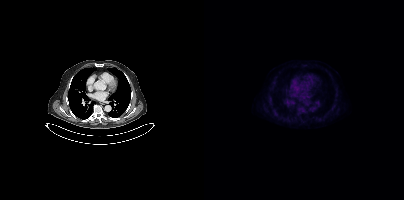
- Two-panel axial: CT | PSMA PET, 18F-PSMA tracer
Findings: No tumor lesions annotated on this slice.